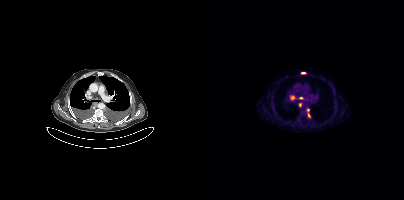
Technique: Paired axial CT (left) and PSMA PET (right), 18F tracer. acquired on Siemens Biograph mCT Flow 20. PET matrix 200×200, 4.1 mm in-plane voxel size.
Findings: Coordinates are pixels of the whole 404×200 image, on the PET (right) panel. PSMA-avid tumor lesion bounding boxes (x1, y1, x2, y2): x1=290 y1=95 x2=295 y2=100 / x1=307 y1=109 x2=310 y2=117 / x1=301 y1=72 x2=306 y2=74. Small PSMA-avid foci (2 to 4 PET voxels across) near (center x, center y): (300, 104) / (300, 98).